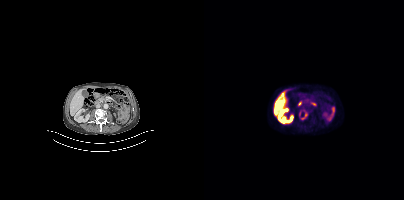
modality: PSMA PET/CT | tracer: 18F | view: axial
Coordinates are pixels of the whole 404×200 image, on the PET (right) panel. PSMA-avid tumor lesion bounding box (x0, y0)-(x1, y1): (299, 110)-(307, 119).